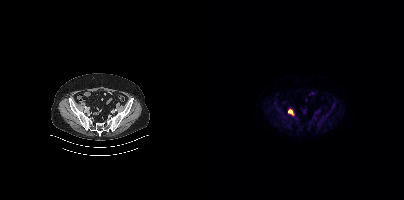
{"modality":"PSMA PET/CT","view":"axial","tracer":"18F","image_size":[404,200],"boxes_on":"pet_panel","coord_format":"x0,y0,x1,y1","lesion_bboxes":[[288,109,293,115]]}